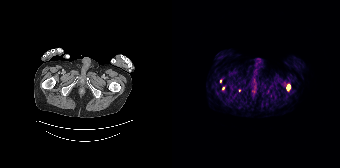
Paired axial CT (left) and PSMA PET (right), 68Ga tracer. Slice 53 of 195. PET matrix 168×168, 4.1 mm in-plane voxel size. Coordinates are pixels of the whole 340×168 image, on the PET (right) panel. (showing 1 of 3 foci) PSMA-avid tumor lesion bounding box (x1, y1, x2, y2): x1=287 y1=85 x2=290 y2=90.